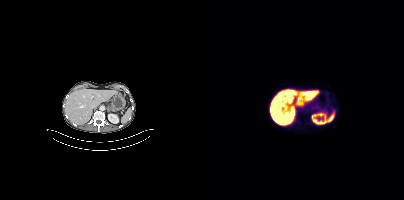
Negative for PSMA-avid disease on this slice.